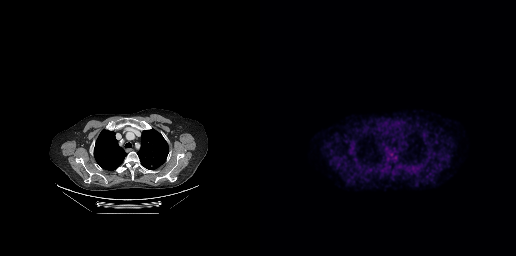
{"modality":"PSMA PET/CT","view":"axial","tracer":"18F","image_size":[516,256],"boxes_on":"pet_panel","coord_format":"x0,y0,x1,y1","psma_avid_lesions":false}